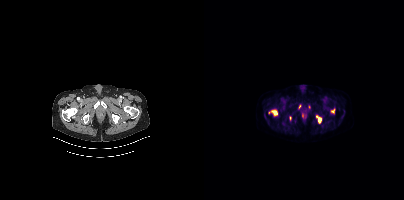
{"modality":"PSMA PET/CT","view":"axial","tracer":"[18F]PSMA-1007","image_size":[404,200],"boxes_on":"pet_panel","coord_format":"x0,y0,x1,y1","partial":true,"lesion_bboxes":[[269,109,277,116],[316,115,321,122],[331,108,335,113]],"small_foci_centers":[[309,106],[299,106],[302,115]]}